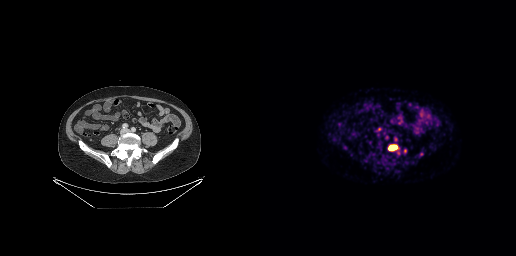
Findings: Coordinates are pixels of the whole 516×256 image, on the PET (right) panel. PSMA-avid tumor lesion bounding box (x0,y0,x1,y1): [388,145,397,150].
Technique: Paired axial CT (left) and PSMA PET (right), 68Ga-PSMA tracer. slice position z = -758 mm.